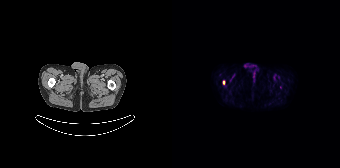
Paired axial CT (left) and PSMA PET (right), [18F]PSMA-1007 tracer. Slice position z = -1460 mm. PET matrix 168×168, 4.1 mm in-plane voxel size. Coordinates are pixels of the whole 340×168 image, on the PET (right) panel. PSMA-avid tumor lesion bounding box (x1, y1, x2, y2): x1=223 y1=80 x2=225 y2=84.